modality: PSMA PET/CT | tracer: [68Ga]Ga-PSMA-11 | view: axial | PET matrix: 200×200
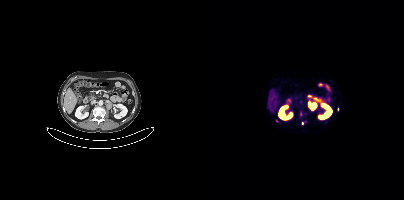
Coordinates are pixels of the whole 404×200 image, on the PET (right) panel. (showing 4 of 5 foci) Small PSMA-avid foci (2 to 4 PET voxels across) near (center x, center y): (301, 113); (276, 121); (300, 102); (302, 123).